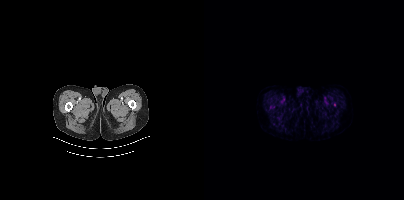
{"modality":"PSMA PET/CT","view":"axial","tracer":"18F","image_size":[404,200],"boxes_on":"pet_panel","coord_format":"x0,y0,x1,y1","psma_avid_lesions":false}